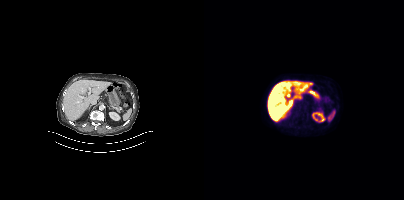
{"modality":"PSMA PET/CT","view":"axial","tracer":"18F","image_size":[404,200],"boxes_on":"pet_panel","coord_format":"x0,y0,x1,y1","psma_avid_lesions":false}